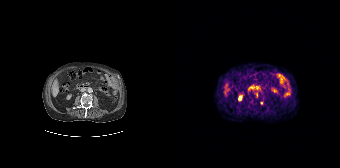
Paired axial CT (left) and PSMA PET (right), 68Ga-PSMA tracer. PET matrix 168×168, 4.1 mm in-plane voxel size. Coordinates are pixels of the whole 340×168 image, on the PET (right) panel. Small PSMA-avid focus (2 to 4 PET voxels across) near (center x, center y): (261, 102).